- Paired axial CT (left) and PSMA PET (right), [18F]PSMA-1007 tracer
- acquired on Siemens Biograph mCT Flow 20
- slice 198 of 397
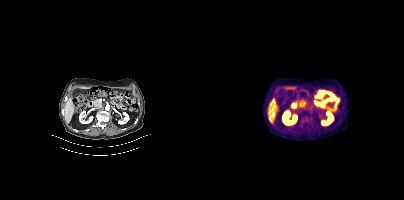
Findings: No tumor lesions annotated on this slice.